modality: PSMA PET/CT | tracer: 18F | view: axial | PET matrix: 200×200
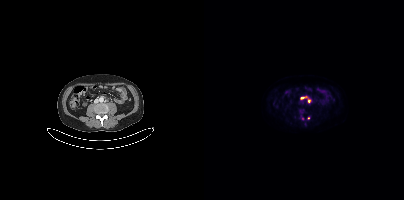
Coordinates are pixels of the whole 404×200 image, on the PET (right) panel. PSMA-avid tumor lesion bounding box (x0,y0,x1,y1): [300,96,310,102]. Small PSMA-avid foci (2 to 4 PET voxels across) near (center x, center y): (308, 118), (302, 118).